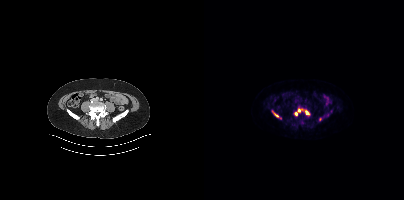
Coordinates are pixels of the whole 404×200 image, on the PET (right) panel. (showing 4 of 5 foci) PSMA-avid tumor lesion bounding boxes (x1, y1, x2, y2): x1=305 y1=111 x2=309 y2=114 / x1=274 y1=113 x2=278 y2=116. Small PSMA-avid foci (2 to 4 PET voxels across) near (center x, center y): (296, 113) / (299, 110). Two-panel axial: CT | PSMA PET, 18F-PSMA tracer. PET matrix 200×200, 4.1 mm in-plane voxel size.